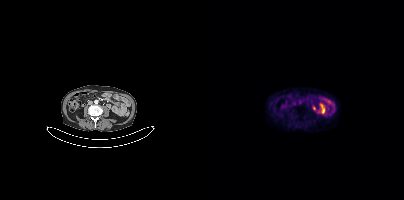
No PSMA-avid tumor lesions on this slice.